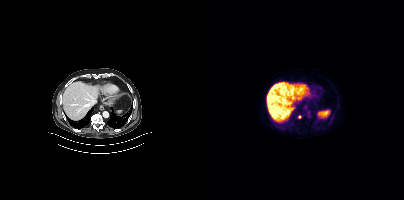
- Paired axial CT (left) and PSMA PET (right), 18F tracer
Findings: Coordinates are pixels of the whole 404×200 image, on the PET (right) panel. Small PSMA-avid focus (2 to 4 PET voxels across) near (center x, center y): (299, 117).